Left: CT. Right: PSMA PET, same axial level, [18F]PSMA-1007 tracer. PET matrix 256×256, 2.7 mm in-plane voxel size.
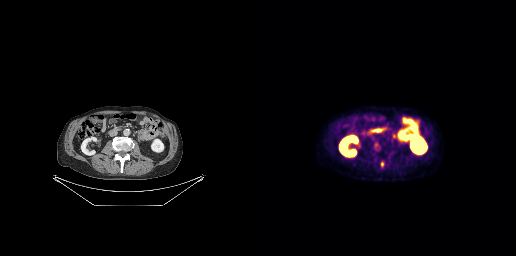
Coordinates are pixels of the whole 516×256 image, on the PET (right) panel. PSMA-avid tumor lesion bounding boxes (partial; 1 more focus not listed):
| # | x0 | y0 | x1 | y1 |
|---|---|---|---|---|
| 1 | 380 | 161 | 384 | 167 |
Small PSMA-avid focus (2 to 4 PET voxels across) near (center x, center y): (393, 135).